Two-panel axial: CT | PSMA PET, [18F]PSMA-1007 tracer. Slice 252 of 401. PET matrix 200×200, 4.1 mm in-plane voxel size.
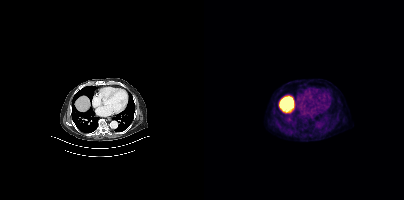
Only PSMA-avid lesion pieces thinner than 2 PET voxels on this slice (not listed).